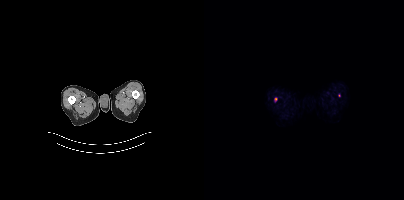
Two-panel axial: CT | PSMA PET, 18F tracer. Acquired on Siemens Biograph mCT Flow 20. Slice 17 of 413. Coordinates are pixels of the whole 404×200 image, on the PET (right) panel. (showing 1 of 2 foci) Small PSMA-avid focus (2 to 4 PET voxels across) near (center x, center y): (275, 99).